Left: CT. Right: PSMA PET, same axial level, [18F]PSMA-1007 tracer. Acquired on Siemens Biograph mCT Flow 20. PET matrix 200×200, 4.1 mm in-plane voxel size.
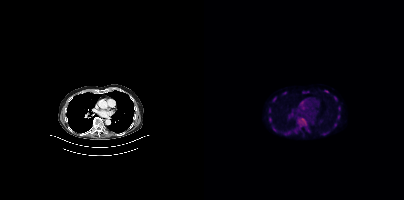
Coordinates are pixels of the whole 404×200 image, on the PET (right) panel. PSMA-avid tumor lesion bounding boxes:
| # | x0 | y0 | x1 | y1 |
|---|---|---|---|---|
| 1 | 334 | 96 | 337 | 100 |
| 2 | 338 | 106 | 340 | 110 |
| 3 | 337 | 115 | 340 | 119 |
Small PSMA-avid foci (2 to 4 PET voxels across) near (center x, center y): (274, 98); (270, 119); (326, 91); (269, 110).